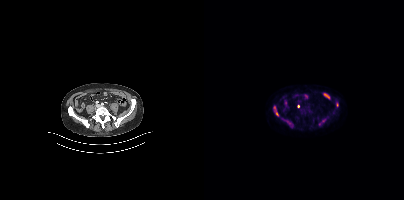
modality: PSMA PET/CT | tracer: 18F | view: axial | PET matrix: 200×200
Coordinates are pixels of the whole 404×200 image, on the PET (right) panel. (showing 4 of 5 foci) PSMA-avid tumor lesion bounding boxes (x1, y1, x2, y2): x1=273 y1=106 x2=278 y2=115 | x1=286 y1=120 x2=291 y2=126 | x1=319 y1=119 x2=326 y2=125. Small PSMA-avid focus (2 to 4 PET voxels across) near (center x, center y): (337, 104).